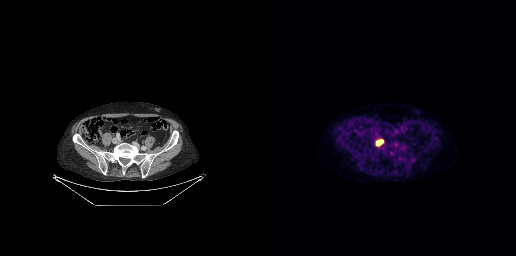
Technique: Two-panel axial: CT | PSMA PET, [18F]PSMA-1007 tracer. slice position z = -748 mm. PET matrix 256×256, 2.7 mm in-plane voxel size.
Findings: Coordinates are pixels of the whole 516×256 image, on the PET (right) panel. PSMA-avid tumor lesion bounding box (x0, y0)-(x1, y1): (376, 140)-(382, 145).